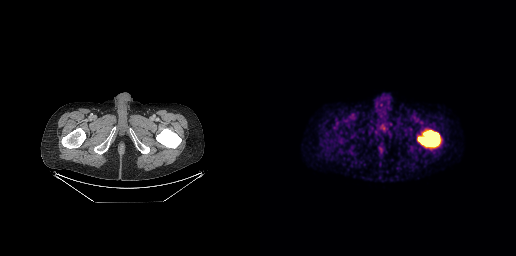
Findings: Coordinates are pixels of the whole 516×256 image, on the PET (right) panel. PSMA-avid tumor lesion bounding box (x1, y1, x2, y2): x1=418 y1=130 x2=440 y2=146.
- Two-panel axial: CT | PSMA PET, 68Ga-PSMA tracer
- acquired on GE Discovery 690
- slice position z = -980 mm
- PET matrix 256×256, 2.7 mm in-plane voxel size